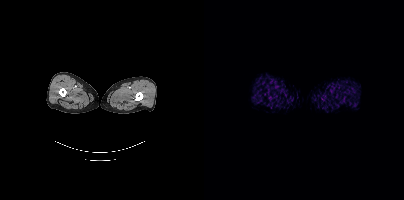
modality: PSMA PET/CT | tracer: 18F-PSMA | view: axial | PET matrix: 200×200
This slice has no annotated PSMA-avid lesion.